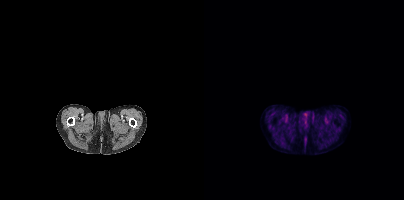
{"modality":"PSMA PET/CT","view":"axial","tracer":"18F-PSMA","image_size":[404,200],"boxes_on":"pet_panel","coord_format":"x0,y0,x1,y1","psma_avid_lesions":false}